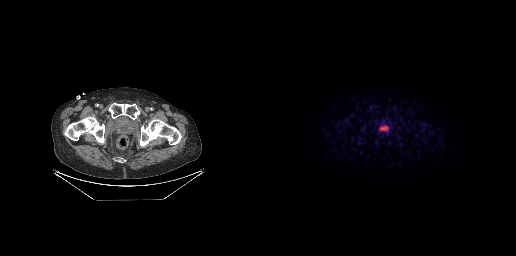
Left: CT. Right: PSMA PET, same axial level, 18F-PSMA tracer. No PSMA-avid tumor lesions on this slice.